- Paired axial CT (left) and PSMA PET (right), 18F-PSMA tracer
- acquired on Siemens Biograph mCT Flow 20
- slice 140 of 452
- PET matrix 200×200, 4.1 mm in-plane voxel size
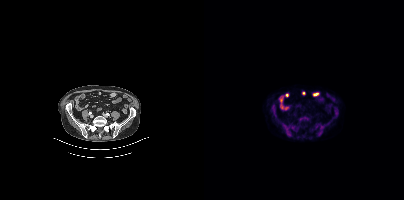
Findings: Coordinates are pixels of the whole 404×200 image, on the PET (right) panel. (showing 2 of 3 foci) PSMA-avid tumor lesion bounding box (x0,y0,x1,y1): [300,117,308,120]. Small PSMA-avid focus (2 to 4 PET voxels across) near (center x, center y): (282, 125).